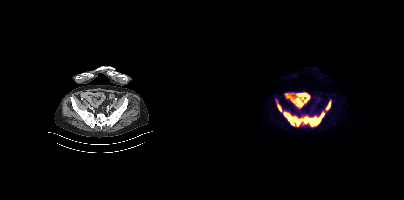
- Left: CT. Right: PSMA PET, same axial level, 18F tracer
- PET matrix 200×200, 4.1 mm in-plane voxel size
Findings: Coordinates are pixels of the whole 404×200 image, on the PET (right) panel. PSMA-avid tumor lesion bounding boxes (x1, y1, x2, y2): x1=304 y1=111 x2=325 y2=126 / x1=284 y1=112 x2=302 y2=125 / x1=277 y1=104 x2=281 y2=111 / x1=325 y1=102 x2=330 y2=110.